Left: CT. Right: PSMA PET, same axial level, [68Ga]Ga-PSMA-11 tracer. PET matrix 168×168, 4.1 mm in-plane voxel size.
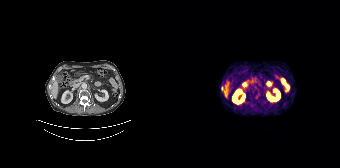
Only PSMA-avid lesion pieces thinner than 2 PET voxels on this slice (not listed).